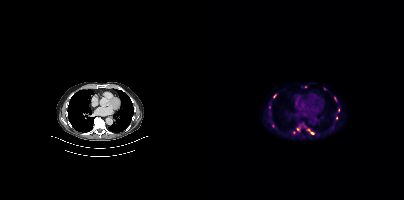
{"modality":"PSMA PET/CT","view":"axial","tracer":"18F","image_size":[404,200],"boxes_on":"pet_panel","coord_format":"x0,y0,x1,y1","partial":true,"lesion_bboxes":[[308,129,314,134]],"small_foci_centers":[[334,98],[336,118],[305,86],[338,110],[297,129],[324,88],[274,96]]}